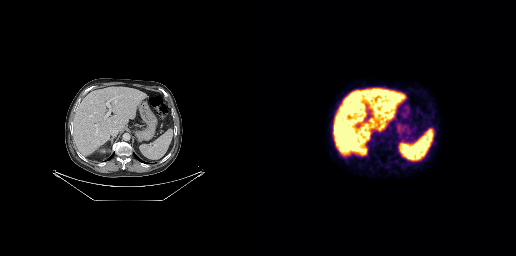
Negative for PSMA-avid disease on this slice.